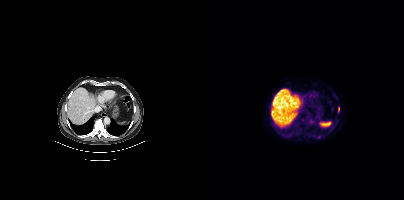
Coordinates are pixels of the whole 404×200 image, on the PET (right) panel. PSMA-avid tumor lesion bounding box (x0,y0,x1,y1): [338,107,339,111].